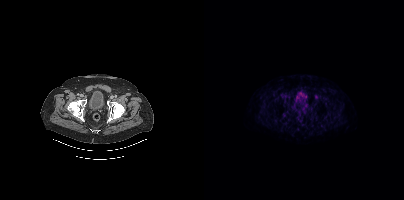
Two-panel axial: CT | PSMA PET, [18F]PSMA-1007 tracer. Slice position z = -1467 mm. Negative for PSMA-avid disease on this slice.